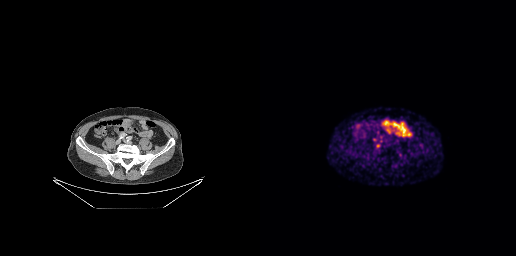
Coordinates are pixels of the whole 516×256 image, on the PET (right) panel. Small PSMA-avid focus (2 to 4 PET voxels across) near (center x, center y): (377, 146).